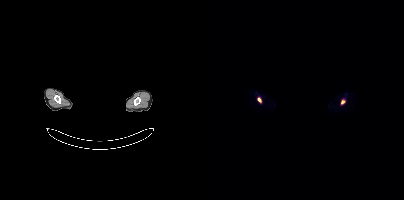
Coordinates are pixels of the whole 404×200 image, on the PET (right) panel. PSMA-avid tumor lesion bounding boxes (x1, y1, x2, y2): x1=258 y1=98 x2=261 y2=102 / x1=341 y1=100 x2=345 y2=103.
redaction: rectangular block over head set to black | modality: PSMA PET/CT | tracer: 68Ga | view: axial | PET matrix: 200×200